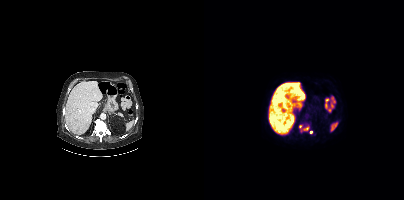
Coordinates are pixels of the whole 404×200 image, on the PET (right) panel. PSMA-avid tumor lesion bounding box (x0, y0)-(x1, y1): (299, 125)-(309, 132). Small PSMA-avid focus (2 to 4 PET voxels across) near (center x, center y): (310, 131). Paired axial CT (left) and PSMA PET (right), 18F-PSMA tracer. Acquired on Siemens Biograph mCT Flow 20.